Left: CT. Right: PSMA PET, same axial level, [18F]PSMA-1007 tracer. Acquired on Siemens Biograph mCT Flow 20.
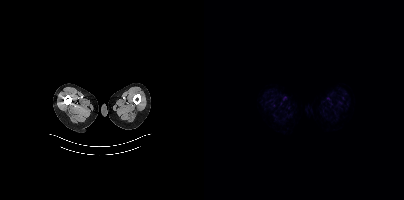
No tumor lesions annotated on this slice.